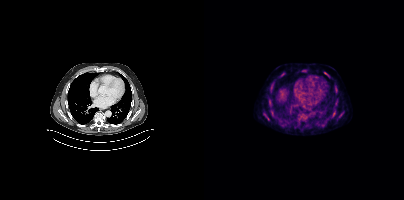
{"modality":"PSMA PET/CT","view":"axial","tracer":"18F-PSMA","image_size":[404,200],"boxes_on":"pet_panel","coord_format":"x0,y0,x1,y1","partial":true,"lesion_bboxes":[[264,113,269,120],[302,69,307,72],[280,72,285,76],[324,72,328,75]],"small_foci_centers":[[336,88],[333,115],[271,87],[272,113]]}